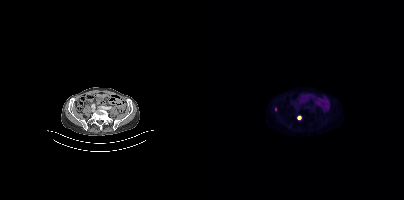
Left: CT. Right: PSMA PET, same axial level, 18F-PSMA tracer. Acquired on Siemens Biograph mCT Flow 20. Slice position z = 64 mm.
Coordinates are pixels of the whole 404×200 image, on the PET (right) panel. PSMA-avid tumor lesion bounding boxes:
| # | x0 | y0 | x1 | y1 |
|---|---|---|---|---|
| 1 | 297 | 116 | 301 | 119 |